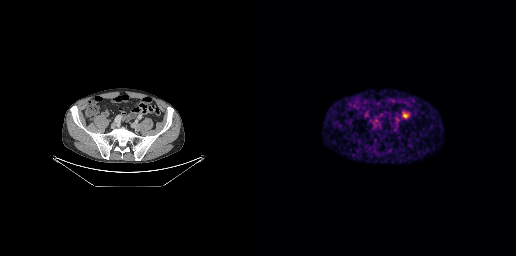
{"modality":"PSMA PET/CT","view":"axial","tracer":"68Ga-PSMA","image_size":[516,256],"boxes_on":"pet_panel","coord_format":"x0,y0,x1,y1","psma_avid_lesions":false}